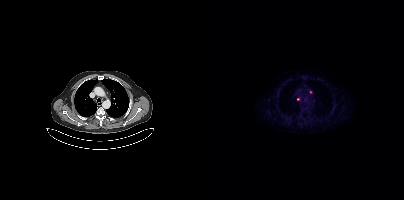
Coordinates are pixels of the whole 404×200 image, on the PET (right) panel. Small PSMA-avid foci (2 to 4 PET voxels across) near (center x, center y): (310, 92) (298, 99).